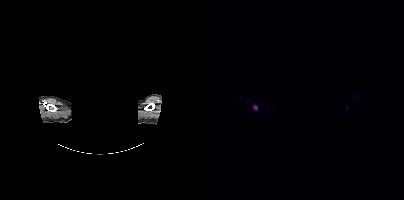
Coordinates are pixels of the whole 404×200 image, on the PET (right) panel. PSMA-avid tumor lesion bounding boxes:
| # | x0 | y0 | x1 | y1 |
|---|---|---|---|---|
| 1 | 253 | 105 | 257 | 110 |
De-identified by setting a box covering the face to black before release. Paired axial CT (left) and PSMA PET (right), 18F-PSMA tracer. Slice 388 of 423. PET matrix 200×200, 4.1 mm in-plane voxel size.